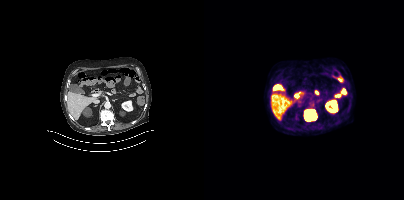
Coordinates are pixels of the whole 404×200 image, on the PET (right) panel. PSMA-avid tumor lesion bounding box (x1, y1, x2, y2): x1=304 y1=109 x2=317 y2=121. Paired axial CT (left) and PSMA PET (right), 18F tracer. Acquired on Siemens Biograph mCT Flow 20. Slice position z = 1092 mm.